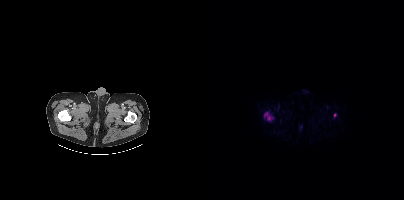
{"modality":"PSMA PET/CT","view":"axial","tracer":"18F","image_size":[404,200],"boxes_on":"pet_panel","coord_format":"x0,y0,x1,y1","lesion_bboxes":[[264,113,273,120]],"small_foci_centers":[[335,114]]}